- Left: CT. Right: PSMA PET, same axial level, 68Ga tracer
- PET matrix 256×256, 2.7 mm in-plane voxel size
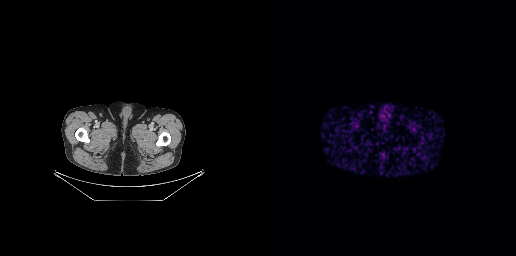
Findings: No PSMA-avid tumor lesions on this slice.